Left: CT. Right: PSMA PET, same axial level, 18F tracer. PET matrix 200×200, 4.1 mm in-plane voxel size.
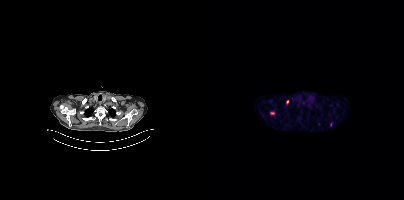
Coordinates are pixels of the whole 404×200 image, on the PET (right) panel. PSMA-avid tumor lesion bounding boxes:
| # | x0 | y0 | x1 | y1 |
|---|---|---|---|---|
| 1 | 270 | 112 | 274 | 114 |
Small PSMA-avid foci (2 to 4 PET voxels across) near (center x, center y): (287, 101); (330, 124); (318, 123).